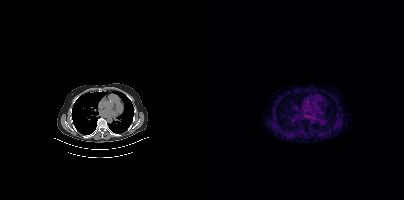
{"modality":"PSMA PET/CT","view":"axial","tracer":"68Ga-PSMA","image_size":[404,200],"boxes_on":"pet_panel","coord_format":"x0,y0,x1,y1","psma_avid_lesions":false}